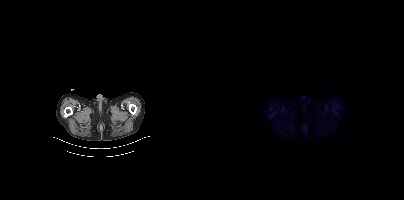
{"modality":"PSMA PET/CT","view":"axial","tracer":"18F","image_size":[404,200],"boxes_on":"pet_panel","coord_format":"x0,y0,x1,y1","psma_avid_lesions":false}